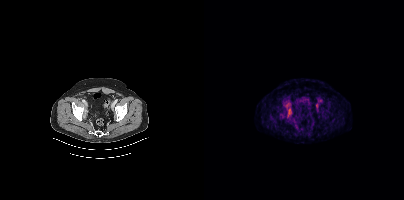
Coordinates are pixels of the whole 404×200 image, on the PET (right) panel. (showing 1 of 2 foci) PSMA-avid tumor lesion bounding box (x1, y1, x2, y2): x1=288 y1=109 x2=291 y2=115.